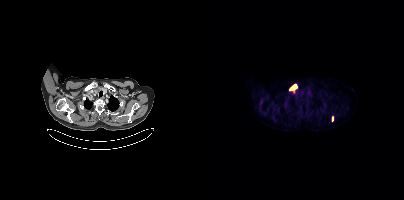
Coordinates are pixels of the whole 404×200 image, on the PET (right) panel. PSMA-avid tumor lesion bounding box (x1, y1, x2, y2): x1=290 y1=84 x2=297 y2=89. Small PSMA-avid focus (2 to 4 PET voxels across) near (center x, center y): (332, 118).
modality: PSMA PET/CT | tracer: [18F]PSMA-1007 | view: axial